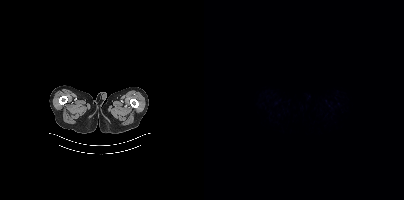
- Paired axial CT (left) and PSMA PET (right), 18F tracer
- slice position z = -1108 mm
Findings: This slice has no annotated PSMA-avid lesion.